redaction: rectangular block over head set to black | modality: PSMA PET/CT | tracer: 18F | view: axial | PET matrix: 200×200
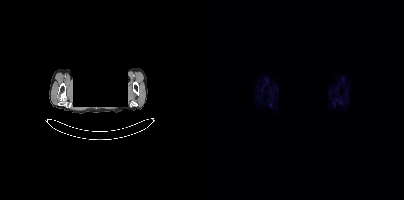
Negative for PSMA-avid disease on this slice.